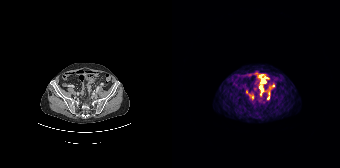
modality: PSMA PET/CT | tracer: [68Ga]Ga-PSMA-11 | view: axial | PET matrix: 168×168
Coordinates are pixels of the whole 340×168 image, on the PET (right) panel. PSMA-avid tumor lesion bounding boxes (x1, y1, x2, y2): x1=270 y1=83 x2=274 y2=88; x1=260 y1=86 x2=263 y2=90. Small PSMA-avid foci (2 to 4 PET voxels across) near (center x, center y): (263, 80); (268, 97); (268, 78); (246, 92); (260, 93).